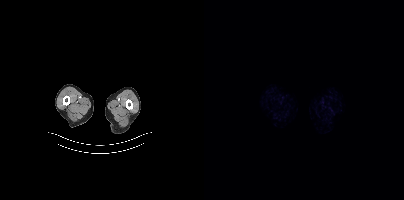
modality: PSMA PET/CT | tracer: 18F | view: axial | PET matrix: 200×200
No PSMA-avid tumor lesions on this slice.